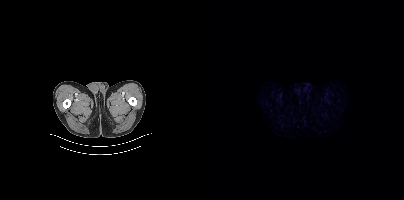
This slice has no annotated PSMA-avid lesion.